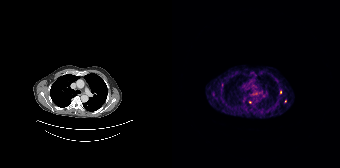
Coordinates are pixels of the whole 340×168 image, on the PET (right) panel. (showing 1 of 4 foci) Small PSMA-avid focus (2 to 4 PET voxels across) near (center x, center y): (250, 102).